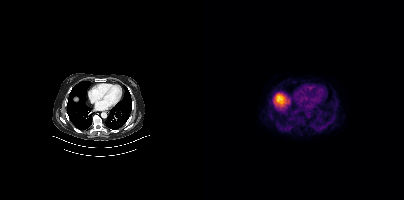
modality: PSMA PET/CT | tracer: [18F]PSMA-1007 | view: axial | PET matrix: 200×200
This slice has no annotated PSMA-avid lesion.